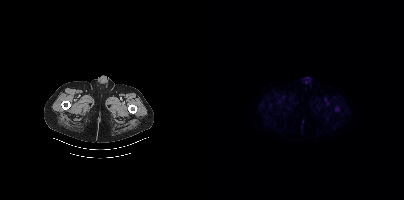
Two-panel axial: CT | PSMA PET, [18F]PSMA-1007 tracer. Acquired on Siemens Biograph mCT Flow 20. Slice 46 of 464. PET matrix 200×200, 4.1 mm in-plane voxel size. Coordinates are pixels of the whole 404×200 image, on the PET (right) panel. PSMA-avid tumor lesion bounding box (x1, y1, x2, y2): x1=335 y1=107 x2=339 y2=111.